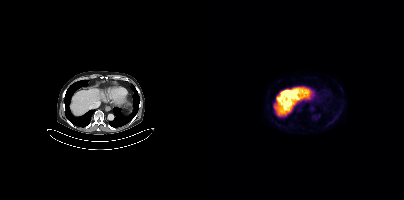
modality: PSMA PET/CT | tracer: 18F-PSMA | view: axial
Negative for PSMA-avid disease on this slice.